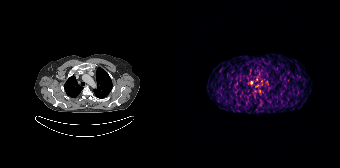
{"image_size":[340,168],"boxes_on":"pet_panel","coord_format":"x0,y0,x1,y1","lesion_bboxes":[],"small_foci_centers":[[251,82]],"modality":"PSMA PET/CT","view":"axial","tracer":"68Ga-PSMA"}